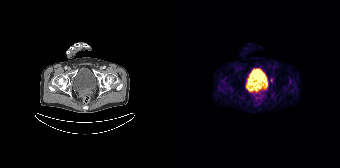
modality: PSMA PET/CT | tracer: 68Ga-PSMA | view: axial | PET matrix: 168×168
Only PSMA-avid lesion pieces thinner than 2 PET voxels on this slice (not listed).